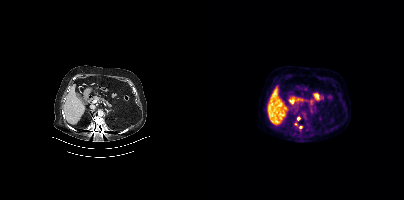
Findings: Coordinates are pixels of the whole 404×200 image, on the PET (right) panel. Small PSMA-avid foci (2 to 4 PET voxels across) near (center x, center y): (300, 127); (298, 118); (295, 124).
- Left: CT. Right: PSMA PET, same axial level, 18F tracer
- slice position z = 234 mm
- PET matrix 200×200, 4.1 mm in-plane voxel size